Paired axial CT (left) and PSMA PET (right), 18F-PSMA tracer. Slice 293 of 448.
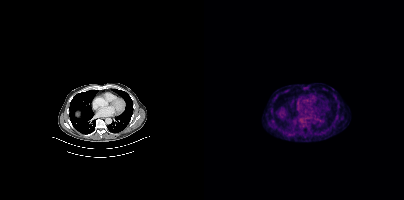
Coordinates are pixels of the whole 404×200 image, on the PET (right) panel. PSMA-avid tumor lesion bounding box (x1, y1, x2, y2): x1=299 y1=117 x2=306 y2=124.